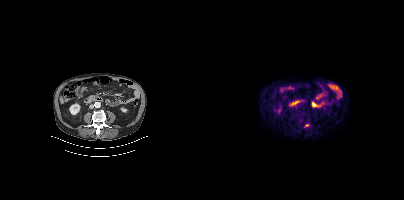
Paired axial CT (left) and PSMA PET (right), 18F tracer. Coordinates are pixels of the whole 404×200 image, on the PET (right) panel. Small PSMA-avid focus (2 to 4 PET voxels across) near (center x, center y): (306, 125).